- Paired axial CT (left) and PSMA PET (right), 18F-PSMA tracer
- acquired on Siemens Biograph mCT Flow 20
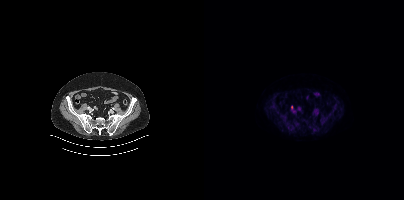
Findings: Only PSMA-avid lesion pieces thinner than 2 PET voxels on this slice (not listed).